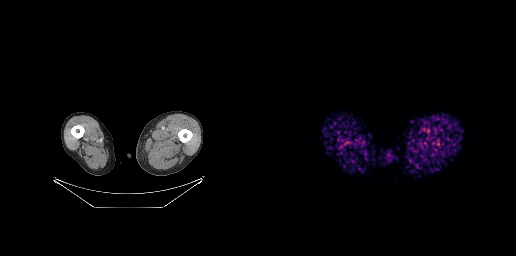
Technique: Paired axial CT (left) and PSMA PET (right), 68Ga tracer. PET matrix 256×256, 2.7 mm in-plane voxel size.
Findings: Negative for PSMA-avid disease on this slice.